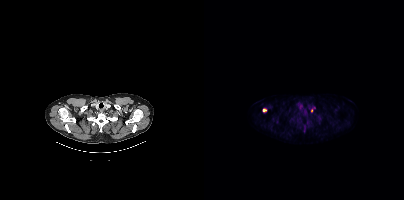
Technique: Left: CT. Right: PSMA PET, same axial level, 18F-PSMA tracer. acquired on Siemens Biograph mCT Flow 20. PET matrix 200×200, 4.1 mm in-plane voxel size.
Findings: Coordinates are pixels of the whole 404×200 image, on the PET (right) panel. PSMA-avid tumor lesion bounding box (x1, y1, x2, y2): x1=262 y1=108 x2=266 y2=112. Small PSMA-avid focus (2 to 4 PET voxels across) near (center x, center y): (311, 110).